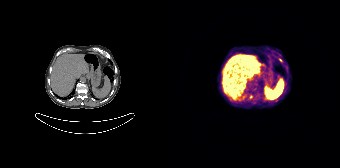
{"modality":"PSMA PET/CT","view":"axial","tracer":"68Ga-PSMA","image_size":[340,168],"boxes_on":"pet_panel","coord_format":"x0,y0,x1,y1","lesion_bboxes":[],"small_foci_centers":[[250,96],[280,59]]}